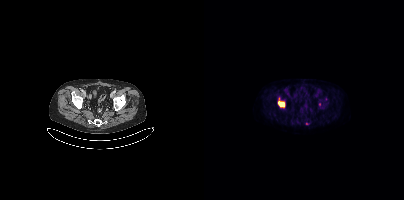
Coordinates are pixels of the whole 404×200 image, on the PET (right) panel. (showing 2 of 3 foci) PSMA-avid tumor lesion bounding box (x0,y0,x1,y1): [278,101,284,107]. Small PSMA-avid focus (2 to 4 PET voxels across) near (center x, center y): (306, 123).